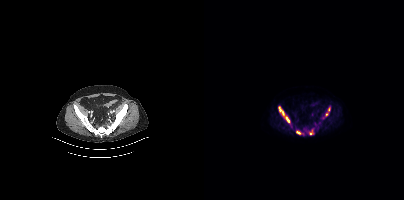
modality: PSMA PET/CT | tracer: 18F-PSMA | view: axial | PET matrix: 200×200
Coordinates are pixels of the whole 404×200 image, on the PET (right) panel. PSMA-avid tumor lesion bounding boxes (x1, y1, x2, y2): x1=278 y1=106 x2=284 y2=115 | x1=325 y1=107 x2=330 y2=116 | x1=285 y1=116 x2=289 y2=122 | x1=309 y1=130 x2=313 y2=134 | x1=296 y1=131 x2=300 y2=134.